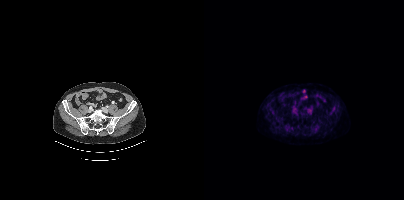
No tumor lesions annotated on this slice. Paired axial CT (left) and PSMA PET (right), 18F-PSMA tracer. PET matrix 200×200, 4.1 mm in-plane voxel size.